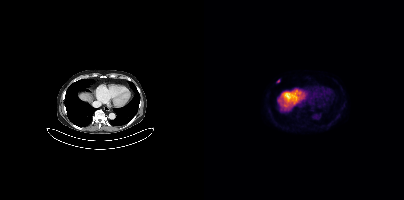
modality: PSMA PET/CT | tracer: 18F | view: axial
Coordinates are pixels of the whole 404×200 image, on the PET (right) panel. Small PSMA-avid focus (2 to 4 PET voxels across) near (center x, center y): (278, 81).